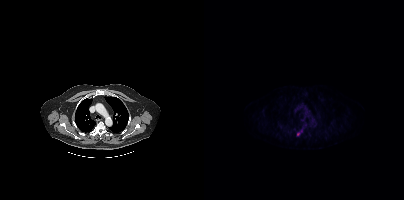
modality: PSMA PET/CT | tracer: [18F]PSMA-1007 | view: axial
Coordinates are pixels of the whole 404×200 image, on the PET (right) panel. (showing 1 of 2 foci) Small PSMA-avid focus (2 to 4 PET voxels across) near (center x, center y): (298, 133).